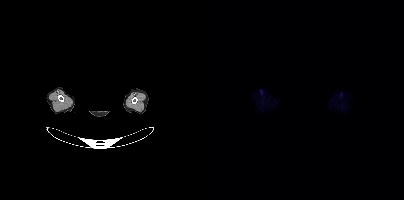
No PSMA-avid tumor lesions on this slice.
de-identification: head region blanked (face removed) | modality: PSMA PET/CT | tracer: [18F]PSMA-1007 | view: axial